modality: PSMA PET/CT | tracer: 18F-PSMA | view: axial
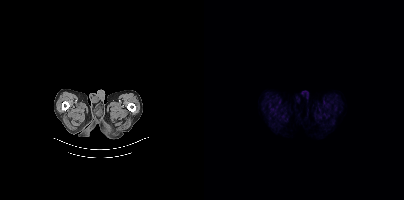
Negative for PSMA-avid disease on this slice.